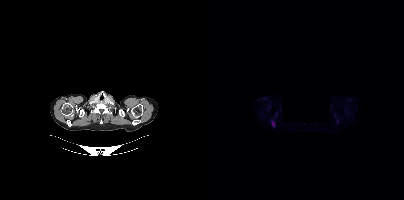
Paired axial CT (left) and PSMA PET (right), 18F-PSMA tracer. Slice 341 of 401. Privacy masking, with the pixels inside a rectangle set to black.
Coordinates are pixels of the whole 404×200 image, on the PET (right) panel. PSMA-avid tumor lesion bounding boxes:
| # | x0 | y0 | x1 | y1 |
|---|---|---|---|---|
| 1 | 272 | 121 | 274 | 126 |
Small PSMA-avid focus (2 to 4 PET voxels across) near (center x, center y): (337, 121).